Technique: Left: CT. Right: PSMA PET, same axial level, [18F]PSMA-1007 tracer. PET matrix 200×200, 4.1 mm in-plane voxel size.
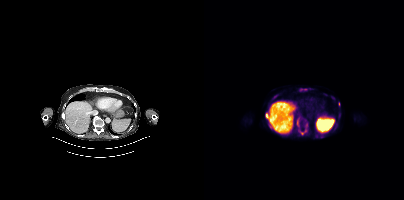
Findings: Coordinates are pixels of the whole 404×200 image, on the PET (right) panel. (showing 8 of 10 foci) PSMA-avid tumor lesion bounding boxes (x1, y1, x2, y2): x1=298 y1=128 x2=307 y2=135 | x1=265 y1=114 x2=269 y2=120 | x1=300 y1=89 x2=307 y2=90 | x1=297 y1=118 x2=299 y2=124 | x1=273 y1=95 x2=277 y2=98. Small PSMA-avid foci (2 to 4 PET voxels across) near (center x, center y): (321, 136) | (333, 98) | (306, 124).